Two-panel axial: CT | PSMA PET, 18F tracer. Acquired on Siemens Biograph mCT Flow 20. Slice 329 of 427.
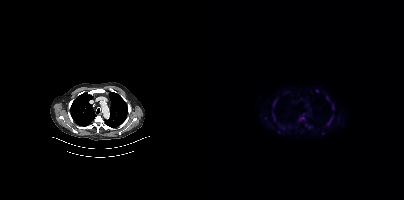
Coordinates are pixels of the whole 404×200 image, on the PET (right) panel. PSMA-avid tumor lesion bounding boxes (partial; 3 more foci not listed):
| # | x0 | y0 | x1 | y1 |
|---|---|---|---|---|
| 1 | 327 | 117 | 333 | 125 |
| 2 | 299 | 117 | 304 | 120 |
| 3 | 273 | 100 | 276 | 106 |
| 4 | 272 | 114 | 275 | 120 |
| 5 | 332 | 105 | 334 | 109 |
Small PSMA-avid foci (2 to 4 PET voxels across) near (center x, center y): (327, 97); (317, 91); (283, 127); (303, 113); (309, 127); (322, 133).